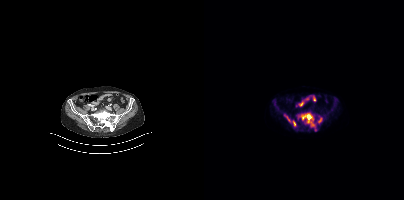
Coordinates are pixels of the whole 404×200 image, on the PET (right) panel. PSMA-avid tumor lesion bounding boxes (x0, y0)-(x1, y1): (296, 113)-(316, 131) / (284, 114)-(290, 121) / (318, 118)-(322, 123) / (293, 121)-(295, 126).